- Two-panel axial: CT | PSMA PET, [68Ga]Ga-PSMA-11 tracer
- acquired on Siemens Biograph 64-4R TruePoint
- slice 25 of 195
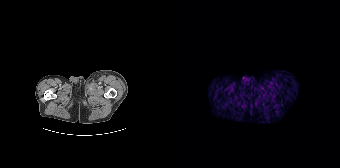
Findings: Negative for PSMA-avid disease on this slice.